modality: PSMA PET/CT | tracer: 18F-PSMA | view: axial | PET matrix: 200×200
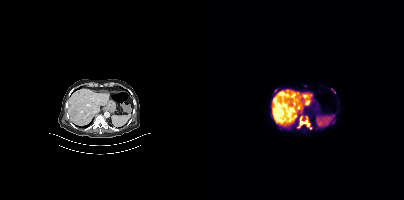
Coordinates are pixels of the whole 404×200 image, on the PET (right) panel. (showing 1 of 3 foci) PSMA-avid tumor lesion bounding box (x0, y0)-(x1, y1): (298, 115)-(311, 129).